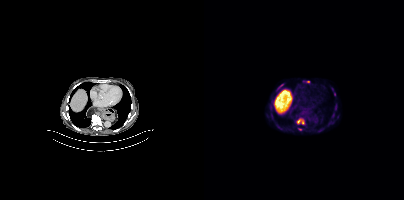
Coordinates are pixels of the whole 404×200 image, on the PET (right) panel. (showing 5 of 7 foci) PSMA-avid tumor lesion bounding boxes (x1, y1, x2, y2): x1=296 y1=118 x2=304 y2=124 / x1=277 y1=84 x2=283 y2=90. Small PSMA-avid foci (2 to 4 PET voxels across) near (center x, center y): (299, 129) / (308, 81) / (334, 94).